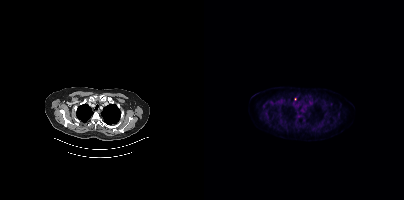
Technique: Left: CT. Right: PSMA PET, same axial level, 18F tracer.
Findings: Coordinates are pixels of the whole 404×200 image, on the PET (right) panel. Small PSMA-avid focus (2 to 4 PET voxels across) near (center x, center y): (295, 99).